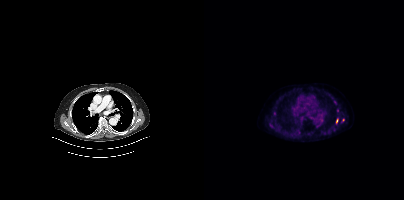
modality: PSMA PET/CT | tracer: 18F | view: axial | PET matrix: 200×200
Coordinates are pixels of the whole 404×200 image, on the PET (right) panel. (showing 4 of 7 foci) Small PSMA-avid foci (2 to 4 PET voxels across) near (center x, center y): (271, 125) | (343, 120) | (337, 110) | (336, 120).